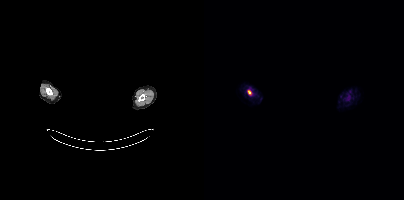
- a rectangle over the head was blacked out to remove identifiable facial features
- Two-panel axial: CT | PSMA PET, 18F-PSMA tracer
- acquired on Siemens Biograph mCT Flow 20
- PET matrix 200×200, 4.1 mm in-plane voxel size
Findings: Coordinates are pixels of the whole 404×200 image, on the PET (right) panel. PSMA-avid tumor lesion bounding box (x1, y1, x2, y2): x1=248 y1=90 x2=251 y2=94.